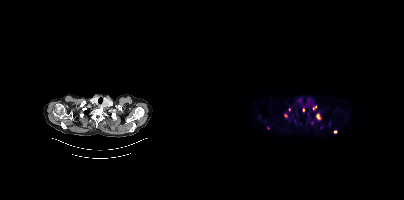
{"modality":"PSMA PET/CT","view":"axial","tracer":"68Ga","image_size":[404,200],"boxes_on":"pet_panel","coord_format":"x0,y0,x1,y1","partial":true,"lesion_bboxes":[[317,113,320,118]],"small_foci_centers":[[314,107],[294,120],[268,128],[335,131],[303,110],[285,115],[289,109]]}